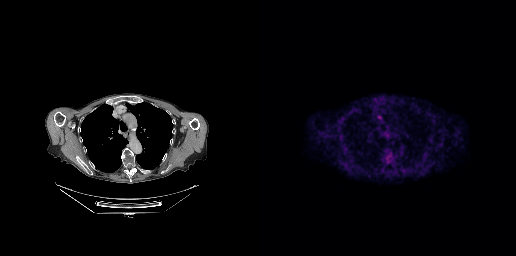
Paired axial CT (left) and PSMA PET (right), [18F]PSMA-1007 tracer. Acquired on GE Discovery 690. Slice 194 of 263. Coordinates are pixels of the whole 516×256 image, on the PET (right) panel. PSMA-avid tumor lesion bounding box (x0, y0)-(x1, y1): (377, 115)-(382, 119).